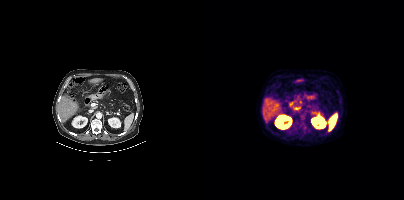
This slice has no annotated PSMA-avid lesion.
modality: PSMA PET/CT | tracer: 18F | view: axial